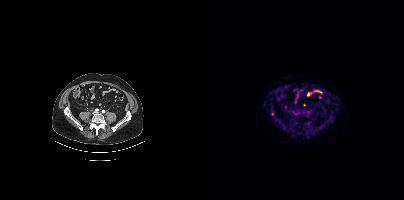
{"image_size":[404,200],"boxes_on":"pet_panel","coord_format":"x0,y0,x1,y1","lesion_bboxes":[],"small_foci_centers":[[272,113]],"modality":"PSMA PET/CT","view":"axial","tracer":"18F-PSMA"}